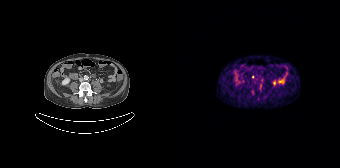
{"modality":"PSMA PET/CT","view":"axial","tracer":"[68Ga]Ga-PSMA-11","image_size":[340,168],"boxes_on":"pet_panel","coord_format":"x0,y0,x1,y1","lesion_bboxes":[],"small_foci_centers":[[252,76]]}